Technique: Left: CT. Right: PSMA PET, same axial level, 18F tracer. PET matrix 200×200, 4.1 mm in-plane voxel size.
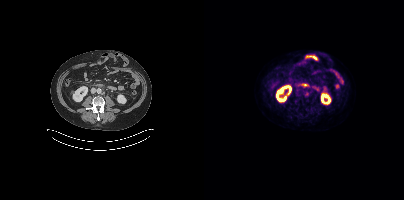
Findings: Coordinates are pixels of the whole 404×200 image, on the PET (right) panel. PSMA-avid tumor lesion bounding box (x0,y0,x1,y1): [304,91,309,95].